Technique: Paired axial CT (left) and PSMA PET (right), 68Ga-PSMA tracer. acquired on Siemens Biograph 64-4R TruePoint. slice 147 of 165.
Note: Face de-identified by blanking a block of the head.
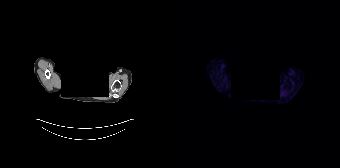
Findings: No tumor lesions annotated on this slice.